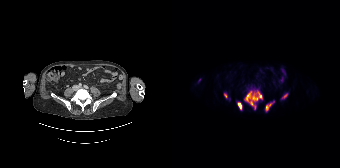
Coordinates are pixels of the whole 340×168 image, on the PET (right) panel. PSMA-avid tumor lesion bounding boxes (x0,y0,x1,y1): [244,90,262,109] [265,102,273,111] [237,102,242,110] [224,93,227,98]. Small PSMA-avid focus (2 to 4 PET voxels across) near (center x, center y): (285, 95).